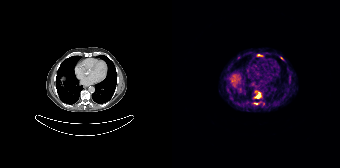
Coordinates are pixels of the whole 340×168 image, on the PET (right) panel. PSMA-avid tumor lesion bounding boxes (x0,y0,x1,y1): [254,92,261,98] [254,103,258,104]. Small PSMA-avid foci (2 to 4 PET voxels across) near (center x, center y): (259, 54) (289, 77).
modality: PSMA PET/CT | tracer: 68Ga | view: axial